Two-panel axial: CT | PSMA PET, [68Ga]Ga-PSMA-11 tracer. Acquired on Siemens Biograph 64-4R TruePoint. PET matrix 168×168, 4.1 mm in-plane voxel size.
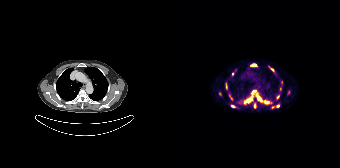
Coordinates are pixels of the whole 340×168 image, on the PET (right) panel. (showing 11 of 13 foci) PSMA-avid tumor lesion bounding boxes (x0, y0)-(x1, y1): (257, 96)-(261, 101) | (269, 66)-(274, 71) | (243, 100)-(246, 104) | (251, 64)-(256, 66) | (226, 83)-(227, 88). Small PSMA-avid foci (2 to 4 PET voxels across) near (center x, center y): (230, 96) | (277, 106) | (233, 106) | (250, 99) | (266, 101) | (232, 73).